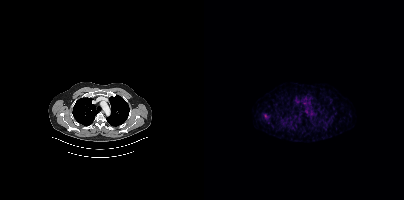
Coordinates are pixels of the whole 404×200 image, on the PET (right) panel. Small PSMA-avid focus (2 to 4 PET voxels across) near (center x, center y): (265, 115).